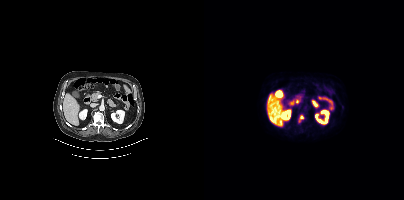
{"modality":"PSMA PET/CT","view":"axial","tracer":"[18F]PSMA-1007","image_size":[404,200],"boxes_on":"pet_panel","coord_format":"x0,y0,x1,y1","lesion_bboxes":[[299,115,303,121]]}